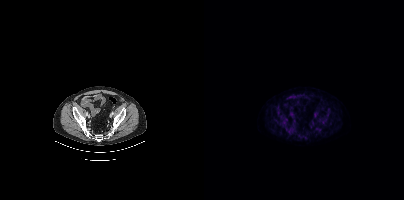
Technique: Left: CT. Right: PSMA PET, same axial level, 18F tracer. PET matrix 200×200, 4.1 mm in-plane voxel size.
Findings: No tumor lesions annotated on this slice.